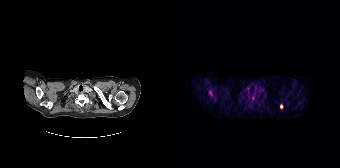
modality: PSMA PET/CT | tracer: [18F]PSMA-1007 | view: axial | PET matrix: 168×168
Coordinates are pixels of the whole 340×168 image, on the PET (right) panel. Small PSMA-avid foci (2 to 4 PET voxels across) near (center x, center y): (253, 97) (281, 106) (209, 92).